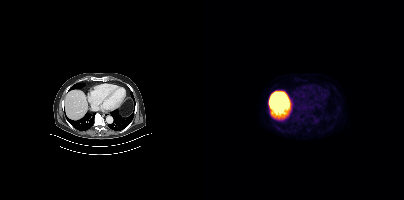
{"image_size":[404,200],"boxes_on":"pet_panel","coord_format":"x0,y0,x1,y1","psma_avid_lesions":false,"modality":"PSMA PET/CT","view":"axial","tracer":"18F"}